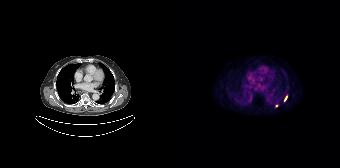
Two-panel axial: CT | PSMA PET, 18F tracer. PET matrix 168×168, 4.1 mm in-plane voxel size. Coordinates are pixels of the whole 340×168 image, on the PET (right) panel. PSMA-avid tumor lesion bounding box (x0,y0,x1,y1): [284,95,287,101]. Small PSMA-avid focus (2 to 4 PET voxels across) near (center x, center y): (276, 106).